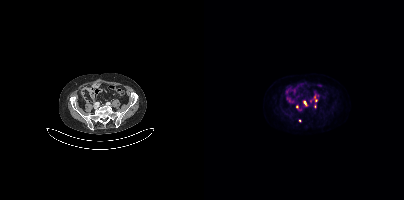
{"image_size":[404,200],"boxes_on":"pet_panel","coord_format":"x0,y0,x1,y1","partial":true,"lesion_bboxes":[[304,101,306,105]],"small_foci_centers":[[316,100],[297,106],[299,120]],"modality":"PSMA PET/CT","view":"axial","tracer":"[18F]PSMA-1007"}